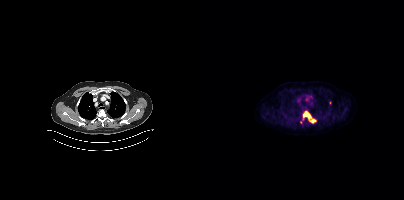
Coordinates are pixels of the whole 404×200 image, on the PET (right) panel. (showing 3 of 4 foci) PSMA-avid tumor lesion bounding box (x0,y0,x1,y1): [302,111,315,122]. Small PSMA-avid foci (2 to 4 PET voxels across) near (center x, center y): (330, 102); (300, 122).